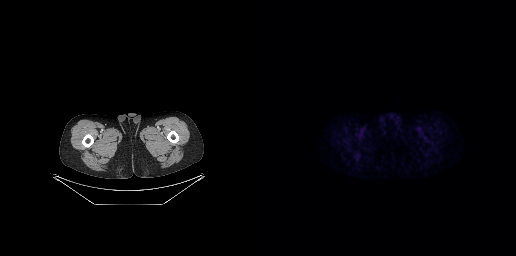
No tumor lesions annotated on this slice.